Technique: Two-panel axial: CT | PSMA PET, 18F-PSMA tracer. slice position z = -1186 mm.
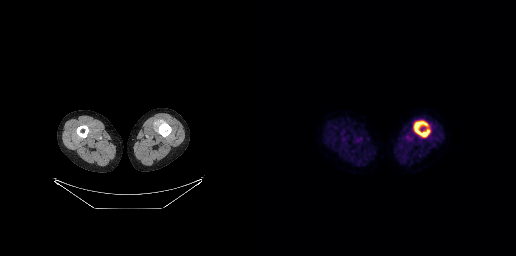
Findings: Coordinates are pixels of the whole 516×256 image, on the PET (right) panel. PSMA-avid tumor lesion bounding box (x0, y0)-(x1, y1): (414, 121)-(429, 136).